Paired axial CT (left) and PSMA PET (right), [68Ga]Ga-PSMA-11 tracer. Acquired on GE Discovery 690. Slice 208 of 299.
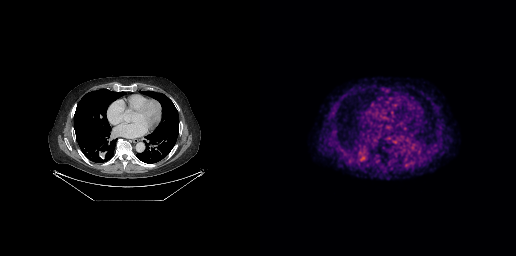
This slice has no annotated PSMA-avid lesion.